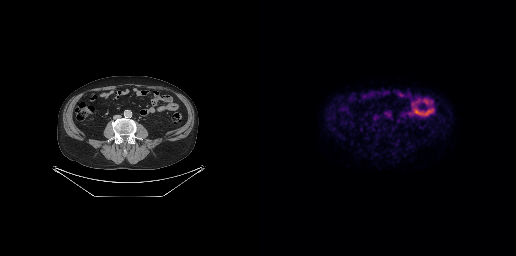
{"image_size":[516,256],"boxes_on":"pet_panel","coord_format":"x0,y0,x1,y1","psma_avid_lesions":false,"modality":"PSMA PET/CT","view":"axial","tracer":"[18F]PSMA-1007"}